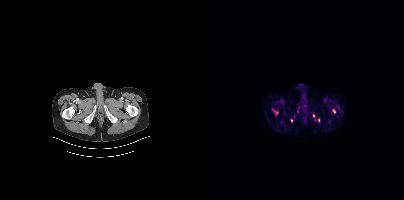
{"image_size":[404,200],"boxes_on":"pet_panel","coord_format":"x0,y0,x1,y1","partial":true,"lesion_bboxes":[[332,109,335,113]],"small_foci_centers":[[291,120],[313,115],[276,113],[318,119]],"modality":"PSMA PET/CT","view":"axial","tracer":"18F-PSMA"}